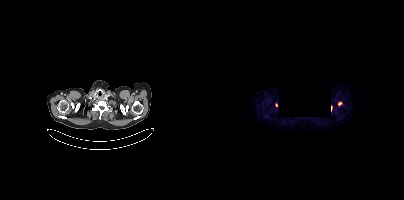
{"modality":"PSMA PET/CT","view":"axial","tracer":"18F","image_size":[404,200],"boxes_on":"pet_panel","coord_format":"x0,y0,x1,y1","partial":true,"lesion_bboxes":[],"small_foci_centers":[[339,103],[276,106]],"redaction":"privacy mask (black rectangle)"}